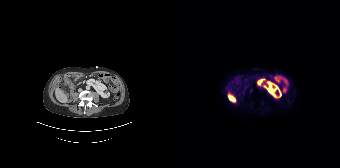
Paired axial CT (left) and PSMA PET (right), 18F-PSMA tracer. This slice has no annotated PSMA-avid lesion.